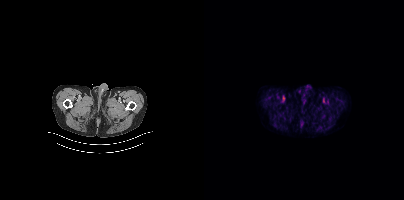
Findings: This slice has no annotated PSMA-avid lesion.
- Left: CT. Right: PSMA PET, same axial level, 18F tracer